Technique: Left: CT. Right: PSMA PET, same axial level, [18F]PSMA-1007 tracer. PET matrix 200×200, 4.1 mm in-plane voxel size.
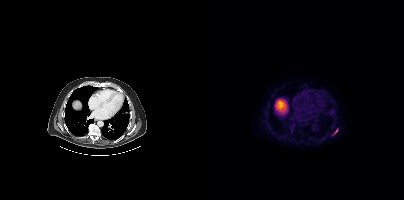
Findings: Coordinates are pixels of the whole 404×200 image, on the PET (right) panel. PSMA-avid tumor lesion bounding box (x1, y1, x2, y2): x1=333 y1=129 x2=338 y2=134.